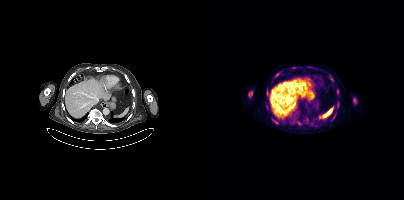
modality: PSMA PET/CT | tracer: [18F]PSMA-1007 | view: axial | PET matrix: 200×200
Coordinates are pixels of the whole 404×200 image, on the PET (right) panel. (showing 9 of 10 foci) PSMA-avid tumor lesion bounding boxes (x1, y1, x2, y2): x1=248 y1=91 x2=252 y2=96 / x1=353 y1=98 x2=356 y2=103 / x1=332 y1=115 x2=335 y2=120 / x1=266 y1=106 x2=268 y2=110 / x1=273 y1=120 x2=278 y2=123. Small PSMA-avid foci (2 to 4 PET voxels across) near (center x, center y): (337, 104) / (276, 74) / (337, 91) / (267, 94).